Paired axial CT (left) and PSMA PET (right), 68Ga tracer.
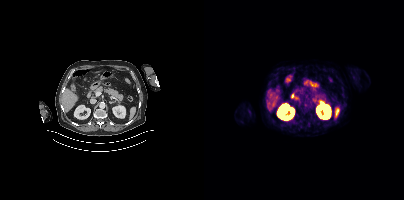
This slice has no annotated PSMA-avid lesion.